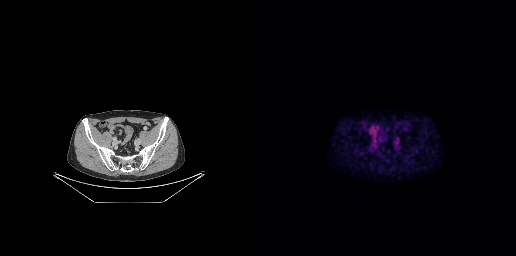
- Two-panel axial: CT | PSMA PET, 18F tracer
- acquired on GE Discovery 690
- slice position z = -638 mm
Findings: No tumor lesions annotated on this slice.